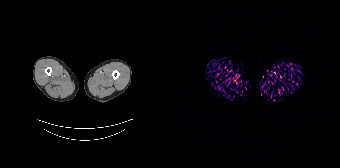
Two-panel axial: CT | PSMA PET, 68Ga-PSMA tracer. PET matrix 168×168, 4.1 mm in-plane voxel size. Negative for PSMA-avid disease on this slice.